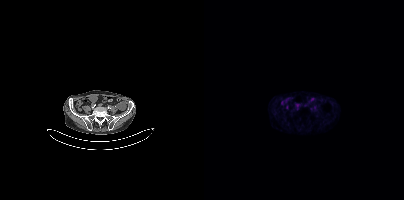
{"modality":"PSMA PET/CT","view":"axial","tracer":"[18F]PSMA-1007","image_size":[404,200],"boxes_on":"pet_panel","coord_format":"x0,y0,x1,y1","psma_avid_lesions":false}